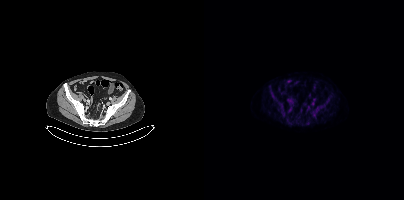
Findings: No tumor lesions annotated on this slice.
- Left: CT. Right: PSMA PET, same axial level, 18F tracer